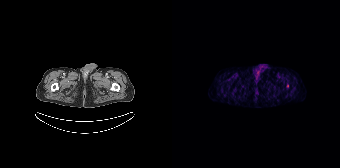
Findings: Coordinates are pixels of the whole 340×168 image, on the PET (right) panel. Small PSMA-avid focus (2 to 4 PET voxels across) near (center x, center y): (287, 85).
Technique: Left: CT. Right: PSMA PET, same axial level, 68Ga-PSMA tracer.